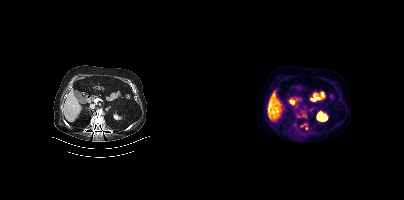
modality: PSMA PET/CT | tracer: [18F]PSMA-1007 | view: axial | PET matrix: 200×200
Coordinates are pixels of the whole 404×200 image, on the PET (right) panel. (showing 2 of 3 foci) Small PSMA-avid foci (2 to 4 PET voxels across) near (center x, center y): (303, 115) / (298, 116).